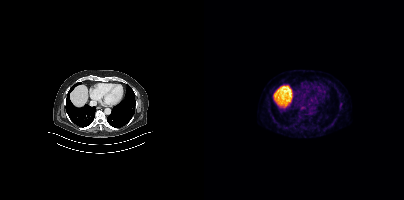
{"modality":"PSMA PET/CT","view":"axial","tracer":"68Ga","image_size":[404,200],"boxes_on":"pet_panel","coord_format":"x0,y0,x1,y1","lesion_bboxes":[[340,103,341,107]]}